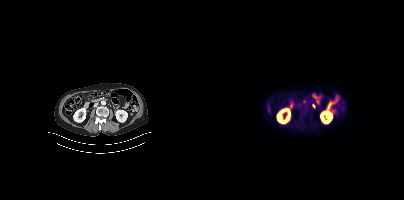
Coordinates are pixels of the whole 404×200 image, on the PET (right) panel. Small PSMA-avid foci (2 to 4 PET voxels across) near (center x, center y): (313, 105) | (304, 101).